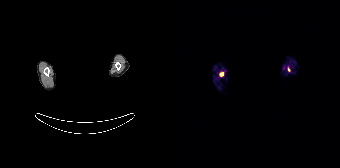
Findings: Coordinates are pixels of the whole 340×168 image, on the PET (right) panel. Small PSMA-avid foci (2 to 4 PET voxels across) near (center x, center y): (221, 74); (288, 69).
- Left: CT. Right: PSMA PET, same axial level, [68Ga]Ga-PSMA-11 tracer
- acquired on Siemens Biograph 64-4R TruePoint
- PET matrix 168×168, 4.1 mm in-plane voxel size
- privacy masking over the head, with the pixels inside a rectangle set to black